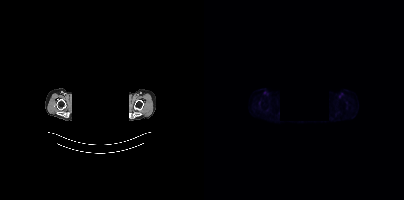
Two-panel axial: CT | PSMA PET, [18F]PSMA-1007 tracer. A rectangular block over the head has been blanked out for de-identification. Negative for PSMA-avid disease on this slice.